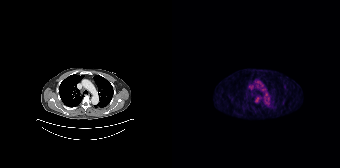
Coordinates are pixels of the whole 340×168 image, on the PET (right) panel. Small PSMA-avid focus (2 to 4 PET voxels across) near (center x, center y): (256, 100). Left: CT. Right: PSMA PET, same axial level, 18F-PSMA tracer. Acquired on Siemens Biograph 64-4R TruePoint. Slice 125 of 135. PET matrix 168×168, 4.1 mm in-plane voxel size.